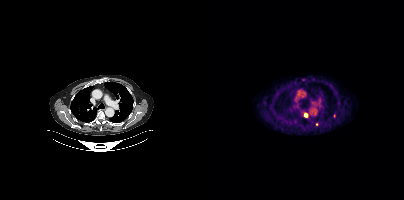
Coordinates are pixels of the whole 404×200 image, on the PET (right) panel. PSMA-avid tumor lesion bounding box (x1, y1, x2, y2): x1=304 y1=113 x2=307 y2=117. Small PSMA-avid foci (2 to 4 PET voxels across) near (center x, center y): (334, 115) | (317, 124).